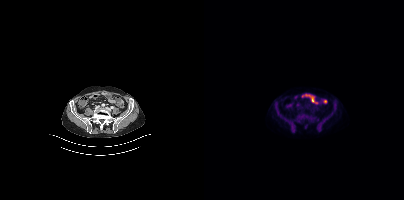
No tumor lesions annotated on this slice. Left: CT. Right: PSMA PET, same axial level, 18F tracer. PET matrix 200×200, 4.1 mm in-plane voxel size.